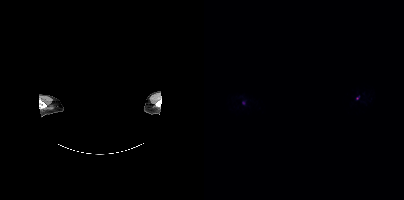
{"modality":"PSMA PET/CT","view":"axial","tracer":"18F-PSMA","image_size":[404,200],"boxes_on":"pet_panel","coord_format":"x0,y0,x1,y1","lesion_bboxes":[[242,100,245,105]],"small_foci_centers":[[357,97]],"redaction":"facial region redacted"}